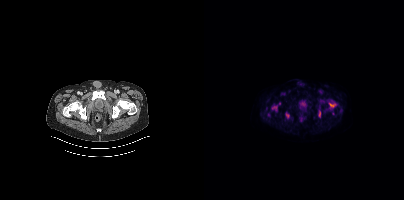
{"modality":"PSMA PET/CT","view":"axial","tracer":"[18F]PSMA-1007","image_size":[404,200],"boxes_on":"pet_panel","coord_format":"x0,y0,x1,y1","partial":true,"lesion_bboxes":[[329,103,335,107],[272,106,277,110],[286,113,289,117],[319,112,320,116]],"small_foci_centers":[[333,113],[268,114],[279,103]]}